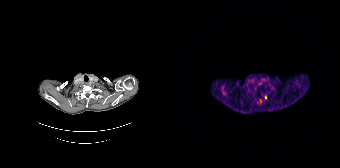
- Paired axial CT (left) and PSMA PET (right), 68Ga tracer
- acquired on Siemens Biograph 64-4R TruePoint
Findings: Coordinates are pixels of the whole 340×168 image, on the PET (right) panel. Small PSMA-avid focus (2 to 4 PET voxels across) near (center x, center y): (265, 97).